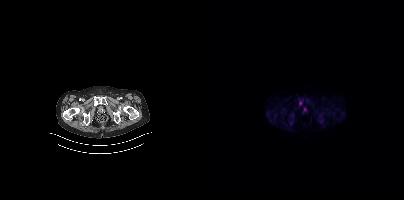
Technique: Left: CT. Right: PSMA PET, same axial level, [18F]PSMA-1007 tracer. slice 40 of 401.
Findings: Coordinates are pixels of the whole 404×200 image, on the PET (right) panel. Small PSMA-avid focus (2 to 4 PET voxels across) near (center x, center y): (300, 102).